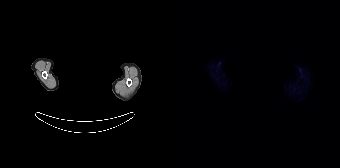
Findings: No PSMA-avid tumor lesions on this slice.
- facial anatomy redacted by setting a rectangular region of the head to black
- Left: CT. Right: PSMA PET, same axial level, 18F-PSMA tracer
- slice 148 of 165
- PET matrix 168×168, 4.1 mm in-plane voxel size